modality: PSMA PET/CT | tracer: 18F-PSMA | view: axial
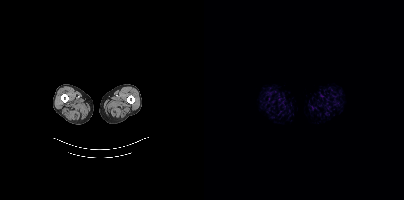
Negative for PSMA-avid disease on this slice.